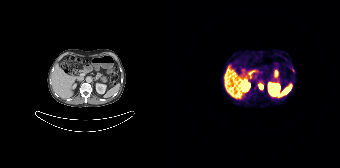
modality: PSMA PET/CT | tracer: 68Ga-PSMA | view: axial | PET matrix: 168×168
Coordinates are pixels of the whole 340×168 image, on the PET (right) panel. Small PSMA-avid focus (2 to 4 PET voxels across) near (center x, center y): (260, 86).